Technique: Two-panel axial: CT | PSMA PET, 18F-PSMA tracer.
Note: Head region blanked for anonymization (face removed).
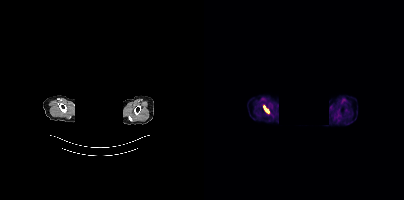
Findings: Coordinates are pixels of the whole 404×200 image, on the PET (right) panel. PSMA-avid tumor lesion bounding box (x1, y1, x2, y2): x1=264 y1=107 x2=268 y2=111.